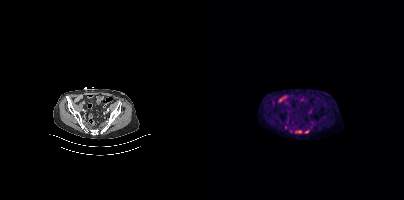
Coordinates are pixels of the whole 404×200 image, on the PET (right) panel. Small PSMA-avid focus (2 to 4 PET voxels across) near (center x, center y): (285, 127). Paired axial CT (left) and PSMA PET (right), [18F]PSMA-1007 tracer. Slice 103 of 377. PET matrix 200×200, 4.1 mm in-plane voxel size.